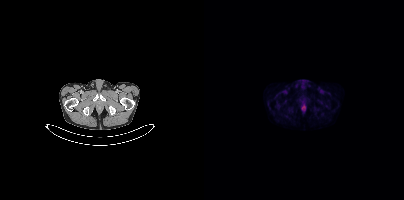
Negative for PSMA-avid disease on this slice. Two-panel axial: CT | PSMA PET, 18F-PSMA tracer. PET matrix 200×200, 4.1 mm in-plane voxel size.